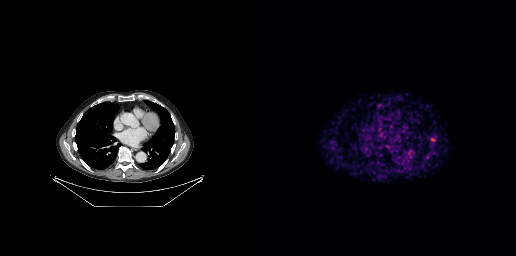
Findings: Coordinates are pixels of the whole 516×256 image, on the PET (right) panel. Small PSMA-avid focus (2 to 4 PET voxels across) near (center x, center y): (379, 105).
Technique: Left: CT. Right: PSMA PET, same axial level, 68Ga-PSMA tracer. acquired on GE Discovery 690. slice 111 of 189. PET matrix 256×256, 2.7 mm in-plane voxel size.